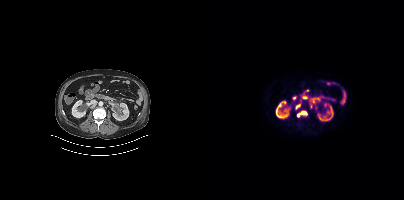
{"modality":"PSMA PET/CT","view":"axial","tracer":"18F-PSMA","image_size":[404,200],"boxes_on":"pet_panel","coord_format":"x0,y0,x1,y1","lesion_bboxes":[[297,111,307,117],[295,104,300,109]]}